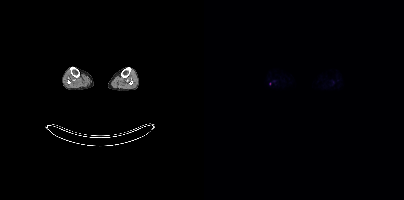
{"modality":"PSMA PET/CT","view":"axial","tracer":"18F-PSMA","image_size":[404,200],"boxes_on":"pet_panel","coord_format":"x0,y0,x1,y1","partial":true,"lesion_bboxes":[]}